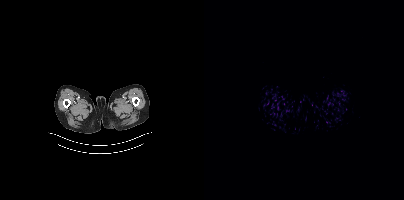
No tumor lesions annotated on this slice.